Two-panel axial: CT | PSMA PET, 18F tracer. Acquired on Siemens Biograph mCT Flow 20. Slice position z = -679 mm.
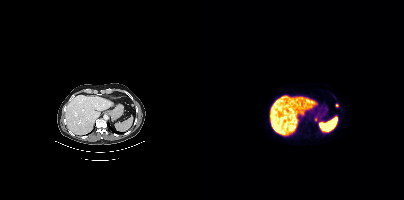
Coordinates are pixels of the whole 404×200 image, on the PET (right) panel. PSMA-avid tumor lesion bounding box (x1, y1, x2, y2): x1=314 y1=117 x2=317 y2=121. Small PSMA-avid focus (2 to 4 PET voxels across) near (center x, center y): (337, 105).